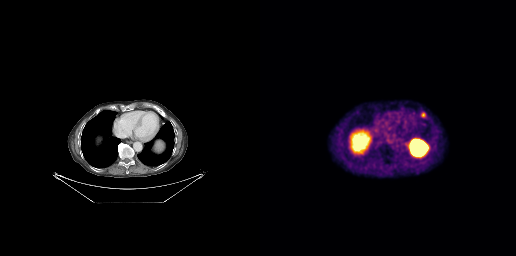
modality: PSMA PET/CT | tracer: 18F-PSMA | view: axial | PET matrix: 256×256
Coordinates are pixels of the whole 516×256 image, on the PET (right) panel. PSMA-avid tumor lesion bounding box (x1, y1, x2, y2): x1=421 y1=112 x2=425 y2=117.